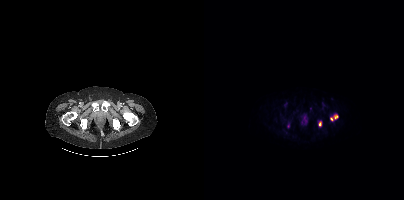
{"image_size":[404,200],"boxes_on":"pet_panel","coord_format":"x0,y0,x1,y1","lesion_bboxes":[[334,115,338,119],[319,122,321,126]],"small_foci_centers":[[331,118]],"modality":"PSMA PET/CT","view":"axial","tracer":"18F-PSMA"}